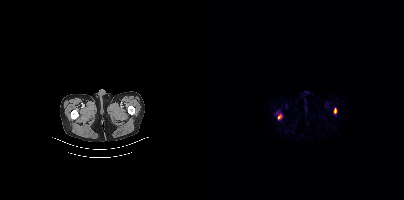
Coordinates are pixels of the whole 404×200 image, on the PET (right) panel. PSMA-avid tumor lesion bounding box (x0, y0)-(x1, y1): (334, 108)-(336, 112). Small PSMA-avid focus (2 to 4 PET voxels across) near (center x, center y): (278, 117).
modality: PSMA PET/CT | tracer: 18F | view: axial | PET matrix: 200×200